Two-panel axial: CT | PSMA PET, 18F tracer. Slice position z = -1386 mm. PET matrix 200×200, 4.1 mm in-plane voxel size.
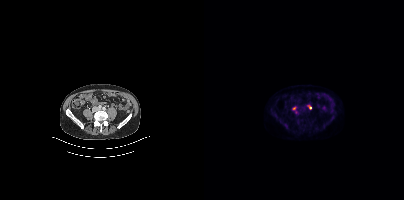
Coordinates are pixels of the whole 404×200 image, on the PET (right) panel. (showing 1 of 2 foci) Small PSMA-avid focus (2 to 4 PET voxels across) near (center x, center y): (310, 107).